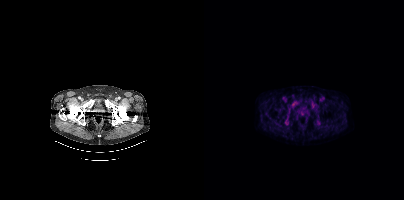
Paired axial CT (left) and PSMA PET (right), [18F]PSMA-1007 tracer. Acquired on Siemens Biograph mCT Flow 20. Slice position z = -1489 mm. PET matrix 200×200, 4.1 mm in-plane voxel size. This slice has no annotated PSMA-avid lesion.